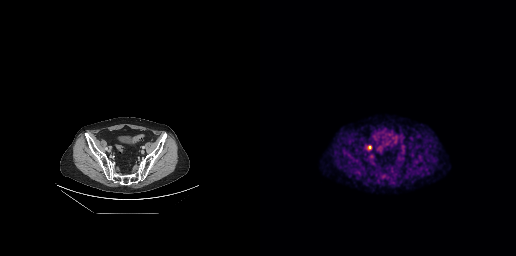
{"modality":"PSMA PET/CT","view":"axial","tracer":"[18F]PSMA-1007","image_size":[516,256],"boxes_on":"pet_panel","coord_format":"x0,y0,x1,y1","lesion_bboxes":[],"small_foci_centers":[[370,147]]}